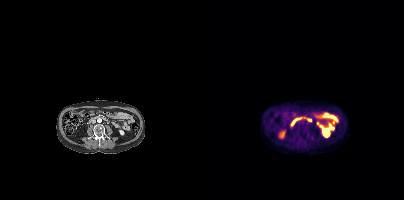
{"modality":"PSMA PET/CT","view":"axial","tracer":"[18F]PSMA-1007","image_size":[404,200],"boxes_on":"pet_panel","coord_format":"x0,y0,x1,y1","psma_avid_lesions":false}